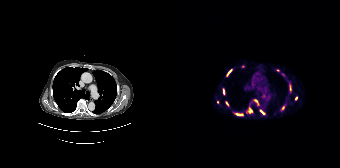
Coordinates are pixels of the whole 340×168 image, on the PET (right) panel. (showing 11 of 13 foci) PSMA-avid tumor lesion bounding boxes (x1, y1, x2, y2): x1=234 y1=113 x2=243 y2=115; x1=248 y1=108 x2=252 y2=113; x1=227 y1=69 x2=231 y2=76; x1=260 y1=110 x2=265 y2=114; x1=223 y1=89 x2=224 y2=94; x1=254 y1=100 x2=258 y2=104; x1=290 y1=86 x2=291 y2=90. Small PSMA-avid foci (2 to 4 PET voxels across) near (center x, center y): (227, 103); (296, 98); (283, 108); (217, 101).
modality: PSMA PET/CT | tracer: 68Ga-PSMA | view: axial